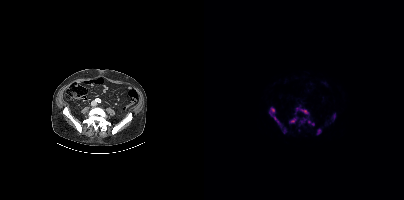
Coordinates are pixels of the whole 404×200 image, on the PET (right) panel. (showing 10 of 11 foci) PSMA-avid tumor lesion bounding boxes (x0, y0)-(x1, y1): (296, 107)-(308, 114) | (274, 117)-(282, 128) | (289, 117)-(296, 123) | (269, 108)-(274, 115) | (308, 120)-(314, 125) | (317, 129)-(320, 134) | (333, 114)-(335, 118) | (284, 129)-(285, 133). Small PSMA-avid foci (2 to 4 PET voxels across) near (center x, center y): (305, 119) | (301, 121). Two-panel axial: CT | PSMA PET, 18F-PSMA tracer. Acquired on Siemens Biograph mCT Flow 20. Slice position z = -1501 mm.